Two-panel axial: CT | PSMA PET, 18F-PSMA tracer.
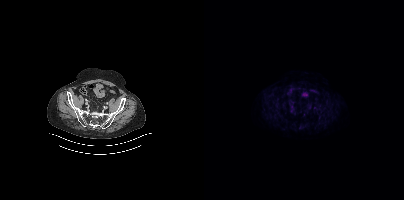
No tumor lesions annotated on this slice.